- Paired axial CT (left) and PSMA PET (right), 18F-PSMA tracer
- acquired on Siemens Biograph mCT Flow 20
- slice 291 of 387
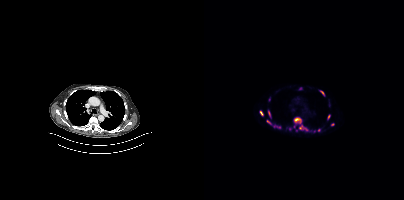
Findings: Coordinates are pixels of the whole 404×200 image, on the PET (right) panel. (showing 11 of 17 foci) PSMA-avid tumor lesion bounding boxes (x0,y0,x1,y1): [294,117,301,123]; [320,90,324,95]; [260,111,263,115]; [268,111,270,116]; [299,125,302,129]. Small PSMA-avid foci (2 to 4 PET voxels across) near (center x, center y): (332, 124); (319, 130); (329, 116); (268, 121); (305, 129); (289, 128).